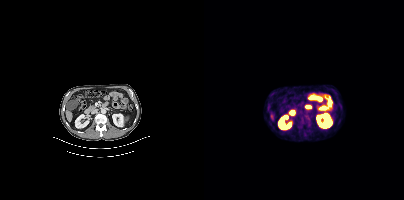
Left: CT. Right: PSMA PET, same axial level, 18F-PSMA tracer. PET matrix 200×200, 4.1 mm in-plane voxel size.
Coordinates are pixels of the whole 404×200 image, on the PET (right) panel. PSMA-avid tumor lesion bounding boxes:
| # | x0 | y0 | x1 | y1 |
|---|---|---|---|---|
| 1 | 299 | 115 | 311 | 127 |
| 2 | 302 | 133 | 306 | 137 |